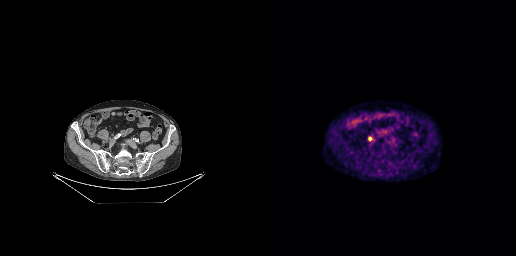
modality: PSMA PET/CT | tracer: [18F]PSMA-1007 | view: axial | PET matrix: 256×256
Coordinates are pixels of the whole 516×256 image, on the PET (right) panel. Small PSMA-avid focus (2 to 4 PET voxels across) near (center x, center y): (369, 138).